Paired axial CT (left) and PSMA PET (right), 18F tracer. Acquired on Siemens Biograph mCT Flow 20. Slice position z = -446 mm.
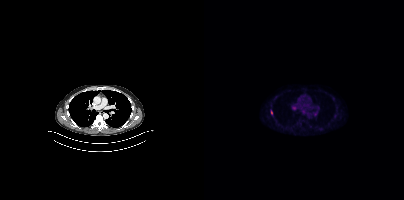
Coordinates are pixels of the whole 404×200 image, on the PET (right) panel. Small PSMA-avid focus (2 to 4 PET voxels across) near (center x, center y): (271, 112).